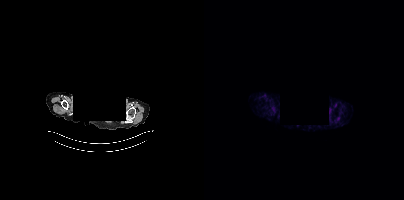
- Left: CT. Right: PSMA PET, same axial level, 68Ga tracer
- a rectangular block over the head has been blanked out for de-identification
Findings: No PSMA-avid tumor lesions on this slice.